Left: CT. Right: PSMA PET, same axial level, 68Ga tracer. PET matrix 200×200, 4.1 mm in-plane voxel size.
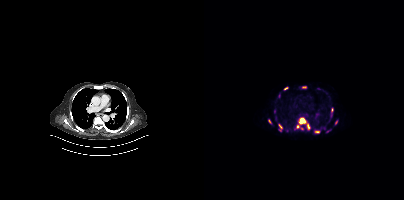
Coordinates are pixels of the whole 404×200 image, on the PET (right) panel. PSMA-avid tumor lesion bounding boxes (x0, y0)-(x1, y1): (296, 118)-(305, 128) / (279, 124)-(282, 130) / (315, 130)-(319, 133) / (307, 124)-(309, 129) / (302, 86)-(306, 88). Small PSMA-avid foci (2 to 4 PET voxels across) near (center x, center y): (286, 88) / (332, 110) / (336, 122) / (287, 130) / (269, 121) / (328, 131).